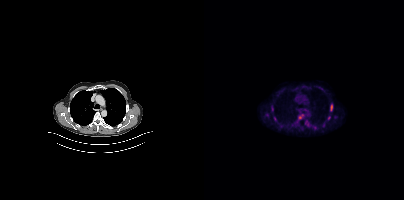
modality: PSMA PET/CT | tracer: 18F | view: axial | PET matrix: 200×200
Coordinates are pixels of the whole 404×200 image, on the PET (right) panel. (showing 7 of 8 foci) PSMA-avid tumor lesion bounding boxes (x1, y1, x2, y2): x1=307 y1=120 x2=316 y2=129 | x1=330 y1=103 x2=333 y2=111 | x1=327 y1=116 x2=330 y2=120. Small PSMA-avid foci (2 to 4 PET voxels across) near (center x, center y): (275, 118) | (272, 108) | (323, 125) | (267, 114).